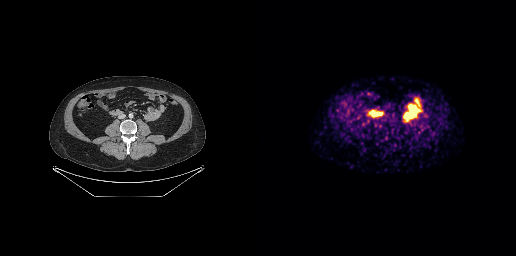
Paired axial CT (left) and PSMA PET (right), 68Ga tracer. Acquired on GE Discovery 690. This slice has no annotated PSMA-avid lesion.